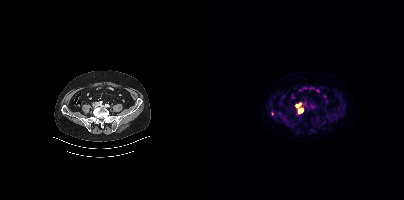
{"image_size":[404,200],"boxes_on":"pet_panel","coord_format":"x0,y0,x1,y1","lesion_bboxes":[[298,108,303,112],[296,103,300,107]],"modality":"PSMA PET/CT","view":"axial","tracer":"18F-PSMA"}